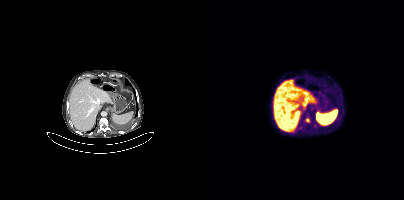
Findings: Coordinates are pixels of the whole 404×200 image, on the PET (right) panel. PSMA-avid tumor lesion bounding box (x0,y0,x1,y1): [305,118,309,122]. Small PSMA-avid focus (2 to 4 PET voxels across) near (center x, center y): (300, 128).
- Paired axial CT (left) and PSMA PET (right), 18F tracer
- PET matrix 200×200, 4.1 mm in-plane voxel size